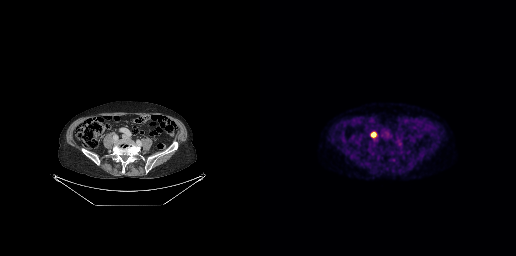
{"image_size":[516,256],"boxes_on":"pet_panel","coord_format":"x0,y0,x1,y1","lesion_bboxes":[[371,132,375,136]],"modality":"PSMA PET/CT","view":"axial","tracer":"18F"}